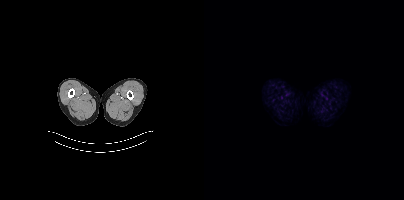
Paired axial CT (left) and PSMA PET (right), 18F-PSMA tracer. Acquired on Siemens Biograph mCT Flow 20. This slice has no annotated PSMA-avid lesion.